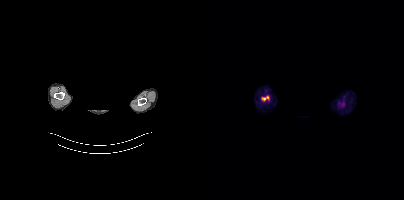
{"image_size":[404,200],"boxes_on":"pet_panel","coord_format":"x0,y0,x1,y1","psma_avid_lesions":false,"modality":"PSMA PET/CT","view":"axial","tracer":"[18F]PSMA-1007","redaction":"rectangular block over head set to black"}